Technique: Two-panel axial: CT | PSMA PET, 18F tracer. PET matrix 256×256, 2.7 mm in-plane voxel size.
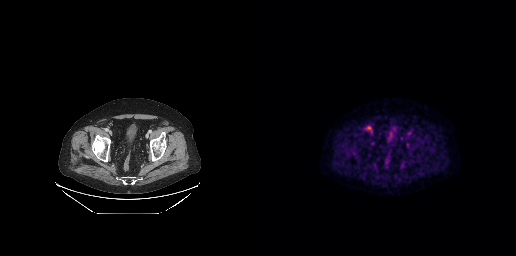
Findings: Coordinates are pixels of the whole 516×256 image, on the PET (right) panel. PSMA-avid tumor lesion bounding box (x1, y1, x2, y2): x1=366 y1=126 x2=371 y2=132.